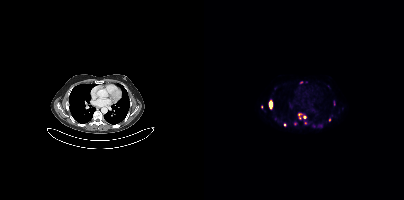
Coordinates are pixels of the whole 404×200 image, on the PET (right) panel. (showing 7 of 10 foci) PSMA-avid tumor lesion bounding boxes (x0, y0)-(x1, y1): (298, 113)-(305, 119); (269, 101)-(272, 108). Small PSMA-avid foci (2 to 4 PET voxels across) near (center x, center y): (301, 82); (329, 120); (261, 106); (305, 122); (284, 124).